modality: PSMA PET/CT | tracer: [18F]PSMA-1007 | view: axial | PET matrix: 200×200
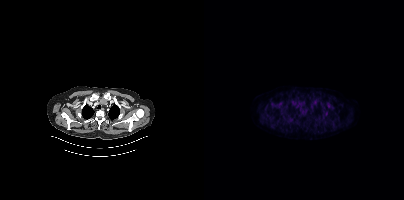
Only PSMA-avid lesion pieces thinner than 2 PET voxels on this slice (not listed).